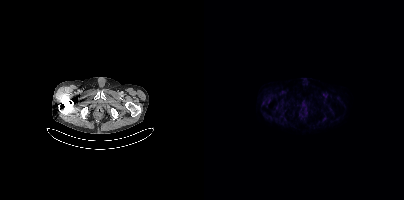
This slice has no annotated PSMA-avid lesion. Left: CT. Right: PSMA PET, same axial level, 18F-PSMA tracer. PET matrix 200×200, 4.1 mm in-plane voxel size.